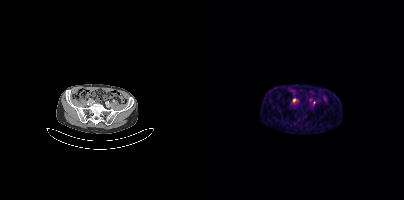
Coordinates are pixels of the whole 404×200 image, on the PET (right) panel. PSMA-avid tumor lesion bounding box (x0, y0)-(x1, y1): (293, 98)-(296, 102). Small PSMA-avid focus (2 to 4 PET voxels across) near (center x, center y): (314, 102).